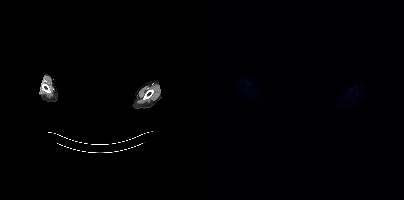
{"modality":"PSMA PET/CT","view":"axial","tracer":"18F-PSMA","image_size":[404,200],"boxes_on":"pet_panel","coord_format":"x0,y0,x1,y1","de-identification":"rectangular block over head set to black","psma_avid_lesions":false}